Technique: Left: CT. Right: PSMA PET, same axial level, 68Ga-PSMA tracer. slice position z = -805 mm. PET matrix 256×256, 2.7 mm in-plane voxel size.
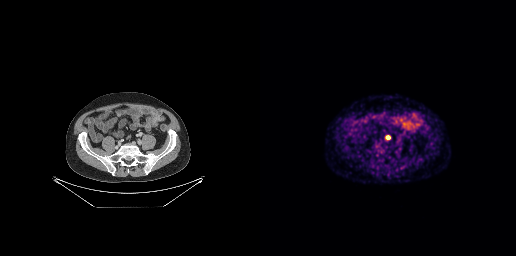
Findings: Coordinates are pixels of the whole 516×256 image, on the PET (right) panel. PSMA-avid tumor lesion bounding box (x0, y0)-(x1, y1): (385, 135)-(390, 139).